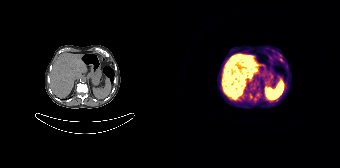
Technique: Two-panel axial: CT | PSMA PET, 68Ga-PSMA tracer. PET matrix 168×168, 4.1 mm in-plane voxel size.
Findings: Coordinates are pixels of the whole 340×168 image, on the PET (right) panel. PSMA-avid tumor lesion bounding box (x1, y1, x2, y2): x1=250 y1=94 x2=252 y2=98. Small PSMA-avid foci (2 to 4 PET voxels across) near (center x, center y): (281, 60) | (257, 94) | (255, 98).